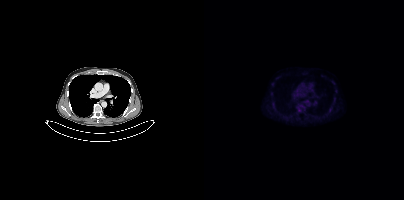
{"modality":"PSMA PET/CT","view":"axial","tracer":"[18F]PSMA-1007","image_size":[404,200],"boxes_on":"pet_panel","coord_format":"x0,y0,x1,y1","lesion_bboxes":[],"small_foci_centers":[[299,110]]}